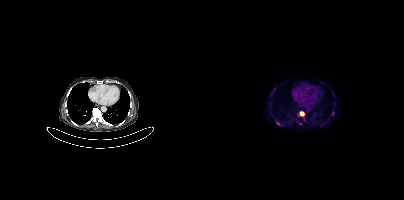
Coordinates are pixels of the whole 404×200 image, on the PET (right) panel. (showing 4 of 6 foci) PSMA-avid tumor lesion bounding boxes (x0, y0)-(x1, y1): (275, 120)-(281, 125) | (300, 111)-(304, 116) | (332, 110)-(334, 115). Small PSMA-avid focus (2 to 4 PET voxels across) near (center x, center y): (300, 123).